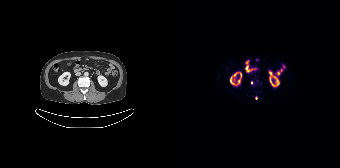
Coordinates are pixels of the whole 340×168 image, on the PET (right) panel. Small PSMA-avid foci (2 to 4 PET voxels across) near (center x, center y): (256, 97) | (251, 82).
modality: PSMA PET/CT | tracer: 18F | view: axial | PET matrix: 168×168